Technique: Two-panel axial: CT | PSMA PET, 18F-PSMA tracer.
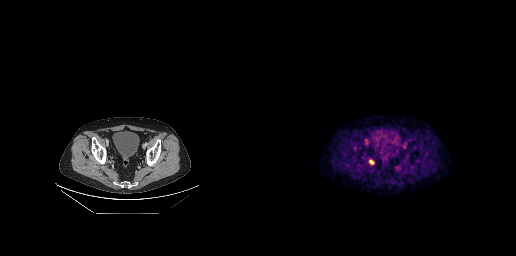
Findings: Coordinates are pixels of the whole 516×256 image, on the PET (right) panel. PSMA-avid tumor lesion bounding box (x0, y0)-(x1, y1): (369, 160)-(373, 164).